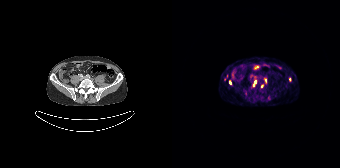
Coordinates are pixels of the whole 340×168 image, on the PET (right) panel. (showing 6 of 7 foci) Small PSMA-avid foci (2 to 4 PET voxels across) near (center x, center y): (289, 79); (265, 80); (230, 82); (252, 86); (224, 79); (261, 85).
modality: PSMA PET/CT | tracer: 68Ga | view: axial | PET matrix: 168×168